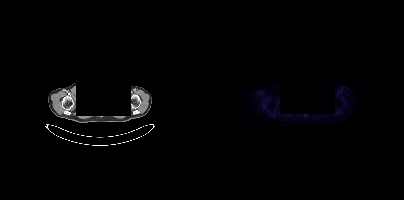
Technique: Two-panel axial: CT | PSMA PET, 18F-PSMA tracer.
Note: Any black rectangle over the head is a privacy mask, not anatomy.
Findings: Negative for PSMA-avid disease on this slice.